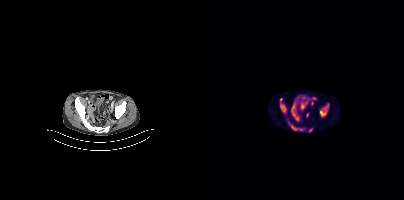
Coordinates are pixels of the whole 404×200 image, on the PET (right) panel. PSMA-avid tumor lesion bounding boxes (x0,y0,x1,y1): [320,103,329,115] [288,121,303,130] [280,103,286,112]. Small PSMA-avid foci (2 to 4 PET voxels across) near (center x, center y): (281, 99) (309, 130).